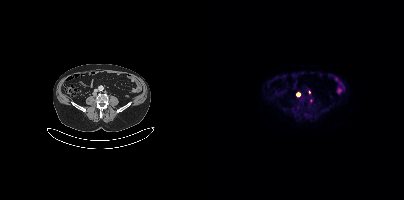
{"modality":"PSMA PET/CT","view":"axial","tracer":"[18F]PSMA-1007","image_size":[404,200],"boxes_on":"pet_panel","coord_format":"x0,y0,x1,y1","lesion_bboxes":[],"small_foci_centers":[[298,94],[309,92]]}